Technique: Paired axial CT (left) and PSMA PET (right), 18F tracer. slice position z = -438 mm. PET matrix 200×200, 4.1 mm in-plane voxel size.
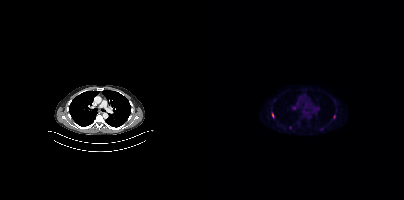
Findings: Coordinates are pixels of the whole 404×200 image, on the PET (right) panel. (showing 2 of 3 foci) PSMA-avid tumor lesion bounding box (x0,y0,x1,y1): [272,113,274,117]. Small PSMA-avid focus (2 to 4 PET voxels across) near (center x, center y): (334, 116).